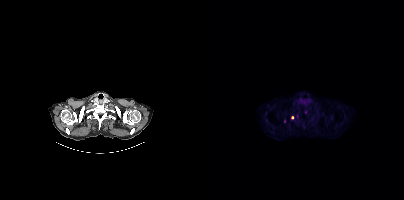
Coordinates are pixels of the whole 404×200 image, on the PET (right) panel. (showing 1 of 2 foci) Small PSMA-avid focus (2 to 4 PET voxels across) near (center x, center y): (292, 117).